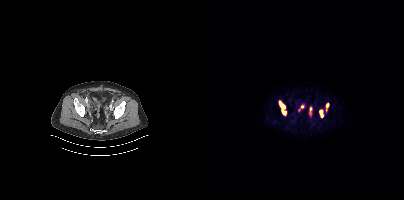
Coordinates are pixels of the whole 404×200 image, on the PET (right) panel. (showing 5 of 6 foci) PSMA-avid tumor lesion bounding boxes (x0,y0,x1,y1): [279,101,286,115] [319,109,323,117] [326,103,329,111] [309,107,311,114]. Small PSMA-avid focus (2 to 4 PET voxels across) near (center x, center y): (302, 106).